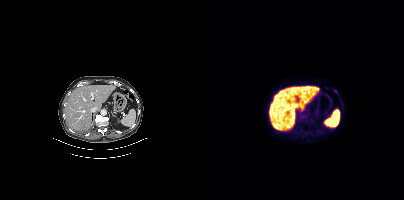
Coordinates are pixels of the whole 404×200 image, on the PET (right) panel. PSMA-avid tumor lesion bounding box (x0, y0)-(x1, y1): (334, 89)-(337, 93).